modality: PSMA PET/CT | tracer: [68Ga]Ga-PSMA-11 | view: axial | PET matrix: 168×168
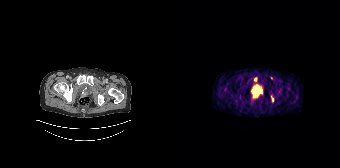
Coordinates are pixels of the whole 340×168 image, on the PET (right) panel. PSMA-avid tumor lesion bounding boxes (x0,y0,x1,y1): [254,77,257,81] [271,96,273,101]. Small PSMA-avid focus (2 to 4 PET voxels across) near (center x, center y): (271, 78).